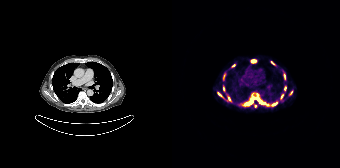
Two-panel axial: CT | PSMA PET, 68Ga tracer. Slice position z = -418 mm. PET matrix 168×168, 4.1 mm in-plane voxel size.
Coordinates are pixels of the whole 340×168 image, on the PET (right) panel. PSMA-avid tumor lesion bounding boxes (partial; 3 more foci not listed):
| # | x0 | y0 | x1 | y1 |
|---|---|---|---|---|
| 1 | 245 | 101 | 252 | 105 |
| 2 | 251 | 60 | 255 | 62 |
| 3 | 272 | 102 | 277 | 105 |
Small PSMA-avid foci (2 to 4 PET voxels across) near (center x, center y): (291, 92); (219, 94); (229, 98); (272, 62); (282, 96); (258, 99); (261, 102); (233, 65); (284, 75); (284, 88); (223, 89); (255, 106).